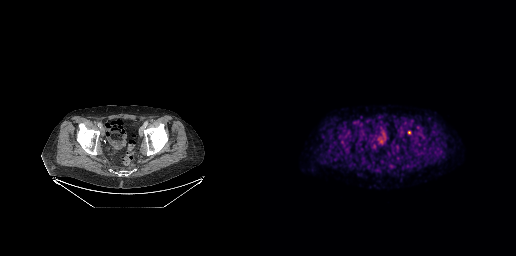
No tumor lesions annotated on this slice.